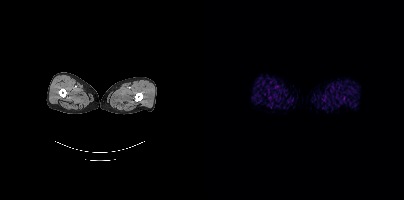
Two-panel axial: CT | PSMA PET, [18F]PSMA-1007 tracer. Slice 7 of 448. No PSMA-avid tumor lesions on this slice.